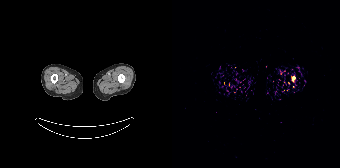
Coordinates are pixels of the whole 340×168 image, on the PET (right) panel. PSMA-avid tumor lesion bounding boxes:
| # | x0 | y0 | x1 | y1 |
|---|---|---|---|---|
| 1 | 292 | 76 | 294 | 80 |
Paired axial CT (left) and PSMA PET (right), 68Ga tracer. Slice position z = -1064 mm. PET matrix 168×168, 4.1 mm in-plane voxel size.